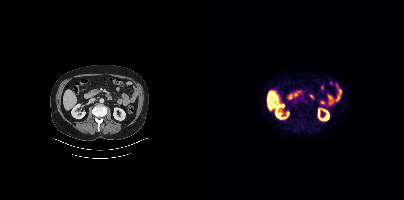
- Two-panel axial: CT | PSMA PET, [18F]PSMA-1007 tracer
- acquired on Siemens Biograph mCT Flow 20
- PET matrix 200×200, 4.1 mm in-plane voxel size
Findings: Coordinates are pixels of the whole 404×200 image, on the PET (right) panel. (showing 3 of 4 foci) Small PSMA-avid foci (2 to 4 PET voxels across) near (center x, center y): (300, 114) | (305, 103) | (298, 111).